Two-panel axial: CT | PSMA PET, 18F-PSMA tracer. Acquired on Siemens Biograph 64-4R TruePoint. Slice 18 of 165.
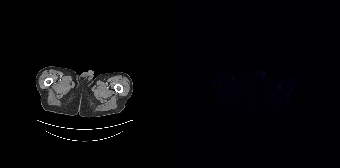
This slice has no annotated PSMA-avid lesion.